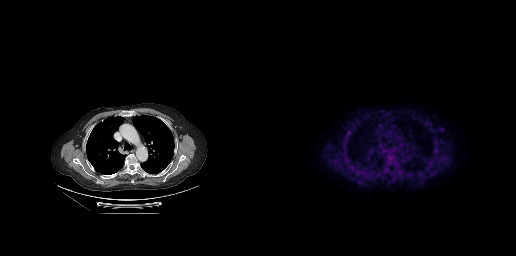
Coordinates are pixels of the whole 516×256 image, on the PET (right) panel. PSMA-avid tumor lesion bounding box (x0,y0,x1,y1): [343,144,345,148]. Left: CT. Right: PSMA PET, same axial level, 18F-PSMA tracer. Acquired on GE Discovery 690. Slice position z = -199 mm. PET matrix 256×256, 2.7 mm in-plane voxel size.